Left: CT. Right: PSMA PET, same axial level, [18F]PSMA-1007 tracer. PET matrix 256×256, 2.7 mm in-plane voxel size. Any black rectangle over the head is a privacy mask, not anatomy.
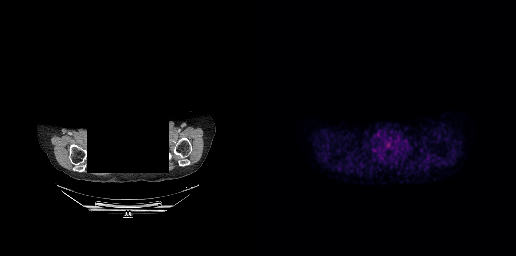
Coordinates are pixels of the whole 516×256 image, on the PET (right) panel. Small PSMA-avid focus (2 to 4 PET voxels across) near (center x, center y): (379, 152).